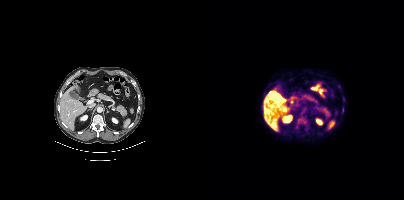
Coordinates are pixels of the whole 404×200 image, on the PET (right) panel. Small PSMA-avid focus (2 to 4 PET voxels across) near (center x, center y): (344, 106). Paired axial CT (left) and PSMA PET (right), 18F-PSMA tracer. Acquired on Siemens Biograph mCT Flow 20.